Technique: Left: CT. Right: PSMA PET, same axial level, 68Ga tracer.
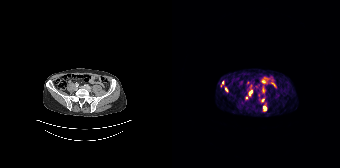
Findings: Coordinates are pixels of the whole 340×168 image, on the PET (right) panel. (showing 6 of 9 foci) PSMA-avid tumor lesion bounding boxes (x0,y0,x1,y1): [262,87,265,92] [263,106,266,110]. Small PSMA-avid foci (2 to 4 PET voxels across) near (center x, center y): (250, 92) (226, 89) (246, 97) (262, 99).